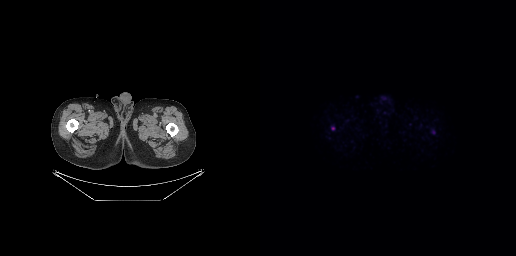
Coordinates are pixels of the whole 516×256 image, on the PET (right) panel. Small PSMA-avid focus (2 to 4 PET voxels across) near (center x, center y): (332, 128).